Technique: Paired axial CT (left) and PSMA PET (right), 18F-PSMA tracer. acquired on Siemens Biograph mCT Flow 20.
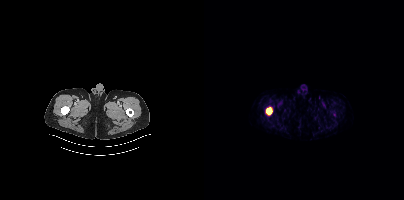
Findings: Coordinates are pixels of the whole 404×200 image, on the PET (right) panel. PSMA-avid tumor lesion bounding box (x1, y1, x2, y2): x1=266 y1=107 x2=272 y2=114.